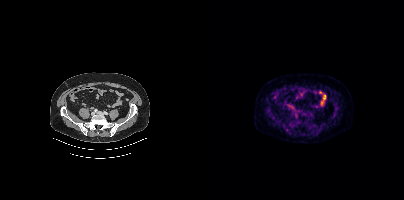
This slice has no annotated PSMA-avid lesion. Paired axial CT (left) and PSMA PET (right), 18F tracer. Acquired on Siemens Biograph mCT Flow 20.